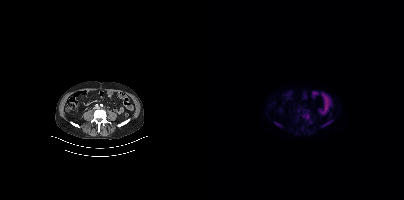
modality: PSMA PET/CT | tracer: [18F]PSMA-1007 | view: axial | PET matrix: 200×200
Coordinates are pixels of the whole 404×200 image, on the PET (right) panel. PSMA-avid tumor lesion bounding boxes (x0,y0,x1,y1): [322,120,332,126], [275,122,281,127].